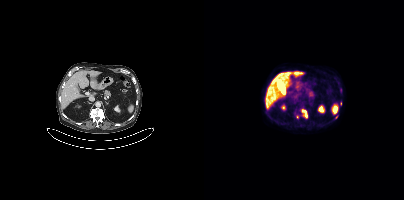
Coordinates are pixels of the whole 404×200 image, on the PET (right) panel. PSMA-avid tumor lesion bounding boxes (partial; 1 more focus not listed):
| # | x0 | y0 | x1 | y1 |
|---|---|---|---|---|
| 1 | 302 | 109 | 307 | 117 |
Small PSMA-avid foci (2 to 4 PET voxels across) near (center x, center y): (340, 103); (336, 117).
Paired axial CT (left) and PSMA PET (right), [18F]PSMA-1007 tracer. Acquired on Siemens Biograph mCT Flow 20.